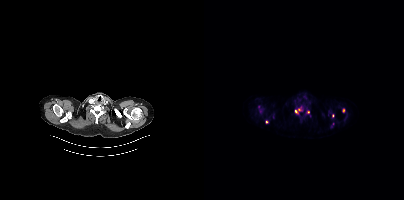
{"modality":"PSMA PET/CT","view":"axial","tracer":"18F","image_size":[404,200],"boxes_on":"pet_panel","coord_format":"x0,y0,x1,y1","lesion_bboxes":[],"small_foci_centers":[[296,111],[343,110],[308,112],[332,115],[299,109],[266,121]]}